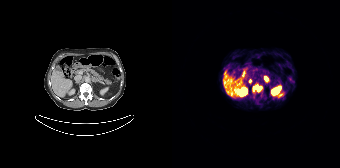
{"modality":"PSMA PET/CT","view":"axial","tracer":"68Ga","image_size":[340,168],"boxes_on":"pet_panel","coord_format":"x0,y0,x1,y1","lesion_bboxes":[[253,84,262,91]]}